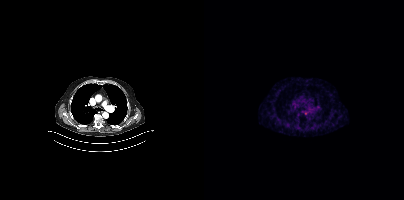
Coordinates are pixels of the whole 404×200 image, on the PET (right) panel. Small PSMA-avid focus (2 to 4 PET voxels across) near (center x, center y): (306, 113). Two-panel axial: CT | PSMA PET, 68Ga-PSMA tracer.